Technique: Left: CT. Right: PSMA PET, same axial level, [18F]PSMA-1007 tracer.
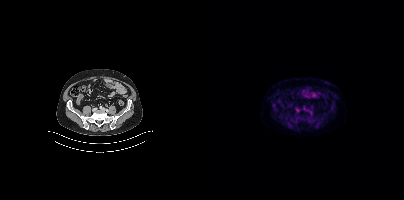
Findings: Coordinates are pixels of the whole 404×200 image, on the PET (right) panel. PSMA-avid tumor lesion bounding box (x0, y0)-(x1, y1): (295, 107)-(300, 111).